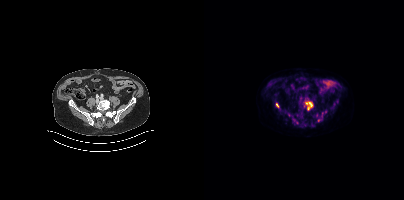
Findings: Coordinates are pixels of the whole 404×200 image, on the PET (right) panel. (showing 4 of 6 foci) PSMA-avid tumor lesion bounding boxes (x0, y0)-(x1, y1): (304, 101)-(313, 110) | (317, 119)-(322, 121) | (276, 103)-(278, 107) | (321, 112)-(323, 117).
Technique: Two-panel axial: CT | PSMA PET, 18F tracer. PET matrix 200×200, 4.1 mm in-plane voxel size.